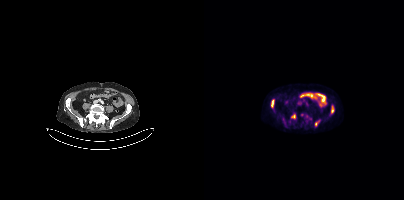
Coordinates are pixels of the whole 404×200 image, on the PET (right) panel. PSMA-avid tumor lesion bounding boxes (x0, y0)-(x1, y1): (271, 100)-(274, 107) | (291, 114)-(295, 118) | (331, 106)-(333, 112) | (315, 121)-(319, 125).
modality: PSMA PET/CT | tracer: 18F-PSMA | view: axial | PET matrix: 200×200